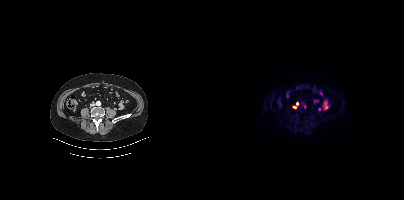
- Paired axial CT (left) and PSMA PET (right), 18F-PSMA tracer
- slice position z = -1373 mm
- PET matrix 200×200, 4.1 mm in-plane voxel size
Findings: Coordinates are pixels of the whole 404×200 image, on the PET (right) panel. (showing 1 of 3 foci) Small PSMA-avid focus (2 to 4 PET voxels across) near (center x, center y): (297, 103).